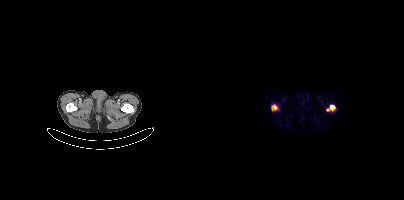
Two-panel axial: CT | PSMA PET, 68Ga-PSMA tracer. Slice 21 of 393. Coordinates are pixels of the whole 404×200 image, on the PET (right) panel. PSMA-avid tumor lesion bounding boxes (x0,y0,x1,y1): [326,105,335,110] [272,105,277,109].